The head region is masked for de-identification. Two-panel axial: CT | PSMA PET, 68Ga tracer. Acquired on Siemens Biograph mCT Flow 20. Slice position z = -858 mm. PET matrix 200×200, 4.1 mm in-plane voxel size.
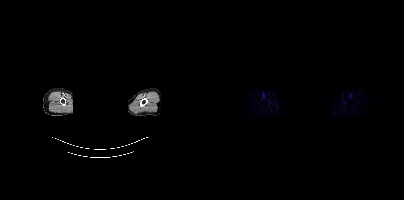
No tumor lesions annotated on this slice.